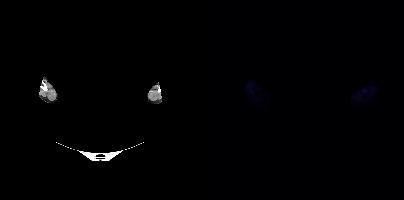
No tumor lesions annotated on this slice. Privacy masking over the head, with the pixels inside a rectangle set to black. Left: CT. Right: PSMA PET, same axial level, [18F]PSMA-1007 tracer. Slice position z = 269 mm.